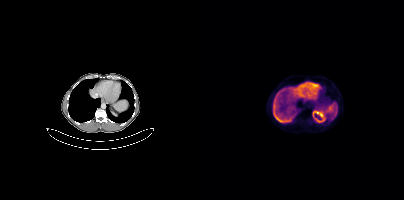
Technique: Two-panel axial: CT | PSMA PET, [18F]PSMA-1007 tracer. acquired on Siemens Biograph mCT Flow 20. PET matrix 200×200, 4.1 mm in-plane voxel size.
Findings: No tumor lesions annotated on this slice.